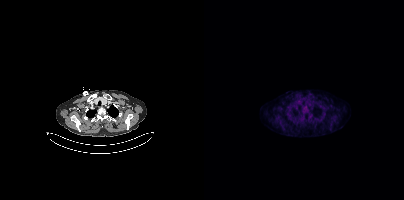
Coordinates are pixels of the whole 404×200 image, on the PET (right) panel. Small PSMA-avid focus (2 to 4 PET voxels across) near (center x, center y): (303, 116).